Paired axial CT (left) and PSMA PET (right), [18F]PSMA-1007 tracer. Slice 387 of 417. PET matrix 200×200, 4.1 mm in-plane voxel size. A rectangular block over the head has been blanked out for de-identification.
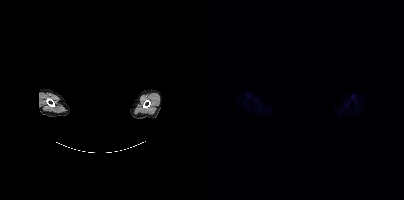
No PSMA-avid tumor lesions on this slice.